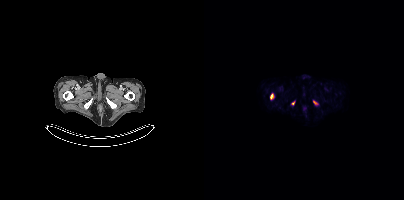
Coordinates are pixels of the whole 404×200 image, on the PET (right) panel. PSMA-avid tumor lesion bounding box (x1, y1, x2, y2): x1=270 y1=94 x2=273 y2=98. Small PSMA-avid foci (2 to 4 PET voxels across) near (center x, center y): (315, 102) / (292, 103). Two-panel axial: CT | PSMA PET, 18F tracer. Acquired on Siemens Biograph mCT Flow 20. Slice 479 of 963.